An anonymization step blacked out a rectangle in this scan. Two-panel axial: CT | PSMA PET, [18F]PSMA-1007 tracer. PET matrix 200×200, 4.1 mm in-plane voxel size.
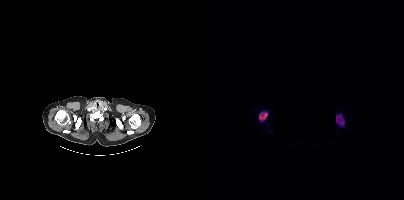
Coordinates are pixels of the whole 404×200 image, on the PET (right) panel. PSMA-avid tumor lesion bounding boxes (x0, y0)-(x1, y1): (336, 114)-(344, 125) / (259, 112)-(267, 120).